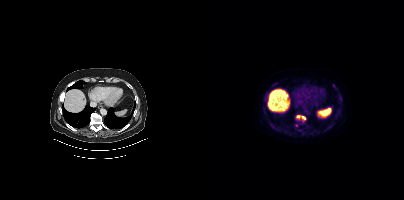
Left: CT. Right: PSMA PET, same axial level, 18F-PSMA tracer.
Coordinates are pixels of the whole 404×200 image, on the PET (right) panel. PSMA-avid tumor lesion bounding boxes (partial; 1 more focus not listed):
| # | x0 | y0 | x1 | y1 |
|---|---|---|---|---|
| 1 | 294 | 116 | 302 | 124 |
| 2 | 323 | 128 | 327 | 132 |
| 3 | 274 | 127 | 278 | 131 |
Small PSMA-avid foci (2 to 4 PET voxels across) near (center x, center y): (334, 85); (274, 85); (304, 118); (318, 130).